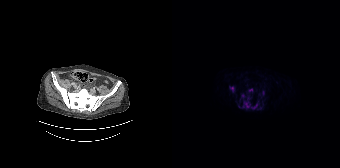
{"modality":"PSMA PET/CT","view":"axial","tracer":"[18F]PSMA-1007","image_size":[340,168],"boxes_on":"pet_panel","coord_format":"x0,y0,x1,y1","lesion_bboxes":[[243,101,250,107],[229,86,234,92],[251,104,257,108],[262,91,264,95]],"small_foci_centers":[[239,106],[251,89],[242,95],[247,98]]}